deidentification: head region blanked (face removed) | modality: PSMA PET/CT | tracer: 18F-PSMA | view: axial | PET matrix: 200×200
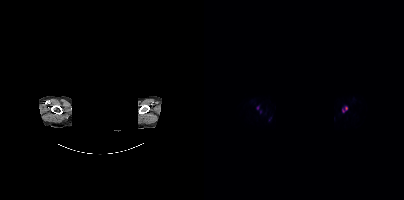
Coordinates are pixels of the whole 404×200 image, on the PET (right) panel. (showing 3 of 4 foci) PSMA-avid tumor lesion bounding box (x1, y1, x2, y2): x1=342 y1=106 x2=347 y2=112. Small PSMA-avid foci (2 to 4 PET voxels across) near (center x, center y): (257, 107); (260, 112).